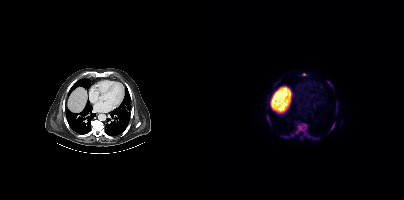
Two-panel axial: CT | PSMA PET, [18F]PSMA-1007 tracer. Acquired on Siemens Biograph mCT Flow 20. Slice 271 of 423. PET matrix 200×200, 4.1 mm in-plane voxel size.
Coordinates are pixels of the whole 404×200 image, on the PET (right) panel. PSMA-avid tumor lesion bounding boxes (partial; 2 more foci not listed):
| # | x0 | y0 | x1 | y1 |
|---|---|---|---|---|
| 1 | 295 | 123 | 310 | 137 |
| 2 | 331 | 122 | 335 | 130 |
| 3 | 329 | 83 | 333 | 89 |
| 4 | 302 | 73 | 306 | 75 |
| 5 | 274 | 81 | 279 | 86 |
| 6 | 267 | 115 | 269 | 120 |
Small PSMA-avid foci (2 to 4 PET voxels across) near (center x, center y): (337, 103); (292, 135); (300, 137).